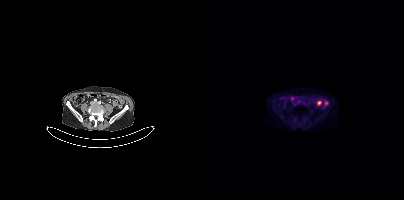
modality: PSMA PET/CT | tracer: [18F]PSMA-1007 | view: axial
No tumor lesions annotated on this slice.